Left: CT. Right: PSMA PET, same axial level, 68Ga-PSMA tracer. Acquired on Siemens Biograph 64-4R TruePoint.
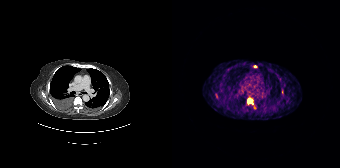
Coordinates are pixels of the whole 340×168 image, on the PET (right) panel. PSMA-avid tumor lesion bounding boxes:
| # | x0 | y0 | x1 | y1 |
|---|---|---|---|---|
| 1 | 247 | 98 | 252 | 104 |
| 2 | 282 | 89 | 283 | 93 |
Small PSMA-avid foci (2 to 4 PET voxels across) near (center x, center y): (255, 66); (216, 95).